- Left: CT. Right: PSMA PET, same axial level, 18F tracer
- acquired on GE Discovery 690
- slice position z = -262 mm
- PET matrix 256×256, 2.7 mm in-plane voxel size
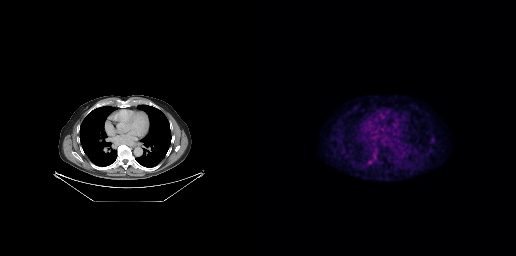
Findings: Coordinates are pixels of the whole 516×256 image, on the PET (right) panel. PSMA-avid tumor lesion bounding box (x0, y0)-(x1, y1): (431, 136)-(434, 140).